modality: PSMA PET/CT | tracer: 18F | view: axial | PET matrix: 256×256
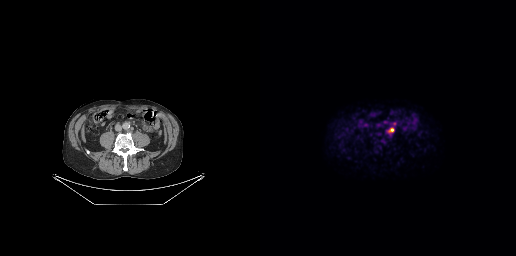
Coordinates are pixels of the whole 516×256 image, on the PET (right) panel. (showing 2 of 3 foci) PSMA-avid tumor lesion bounding box (x1, y1, x2, y2): x1=386 y1=127 x2=394 y2=134. Small PSMA-avid focus (2 to 4 PET voxels across) near (center x, center y): (394, 123).